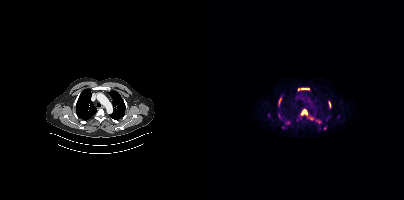
Paired axial CT (left) and PSMA PET (right), 18F-PSMA tracer. PET matrix 200×200, 4.1 mm in-plane voxel size. Coordinates are pixels of the whole 404×200 image, on the PET (right) panel. (showing 7 of 8 foci) PSMA-avid tumor lesion bounding boxes (x1, y1, x2, y2): x1=301 y1=110 x2=306 y2=114 | x1=301 y1=88 x2=309 y2=89 | x1=328 y1=101 x2=330 y2=107 | x1=279 y1=98 x2=281 y2=103. Small PSMA-avid foci (2 to 4 PET voxels across) near (center x, center y): (288, 122) | (320, 121) | (311, 118).